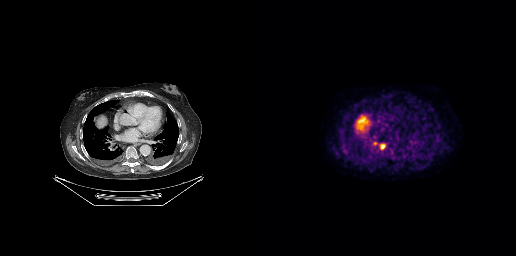
Left: CT. Right: PSMA PET, same axial level, 18F tracer. Slice 222 of 299. Coordinates are pixels of the whole 516×256 image, on the PET (right) panel. PSMA-avid tumor lesion bounding box (x1, y1, x2, y2): x1=378 y1=143 x2=385 y2=150. Small PSMA-avid focus (2 to 4 PET voxels across) near (center x, center y): (375, 143).